Left: CT. Right: PSMA PET, same axial level, [18F]PSMA-1007 tracer. PET matrix 200×200, 4.1 mm in-plane voxel size.
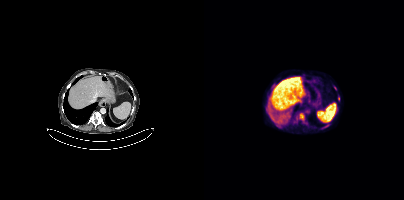
Coordinates are pixels of the whole 404×200 image, on the PET (right) panel. PSMA-avid tumor lesion bounding boxes (partial; 2 more foci not listed):
| # | x0 | y0 | x1 | y1 |
|---|---|---|---|---|
| 1 | 299 | 113 | 304 | 120 |
Small PSMA-avid focus (2 to 4 PET voxels across) near (center x, center y): (296, 118).